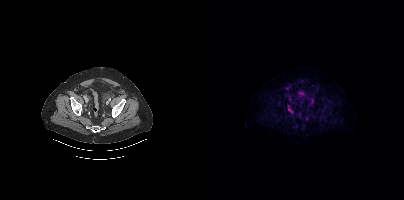
{"modality":"PSMA PET/CT","view":"axial","tracer":"[18F]PSMA-1007","image_size":[404,200],"boxes_on":"pet_panel","coord_format":"x0,y0,x1,y1","lesion_bboxes":[[288,105,292,112]],"small_foci_centers":[[286,88]]}